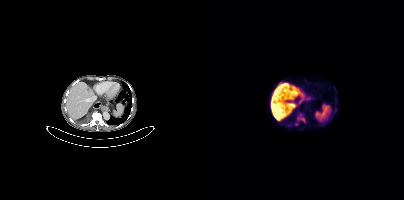
Two-panel axial: CT | PSMA PET, [18F]PSMA-1007 tracer. Acquired on Siemens Biograph mCT Flow 20. Coordinates are pixels of the whole 404×200 image, on the PET (right) panel. PSMA-avid tumor lesion bounding box (x1, y1, x2, y2): x1=297 y1=114 x2=305 y2=122. Small PSMA-avid focus (2 to 4 PET voxels across) near (center x, center y): (296, 124).